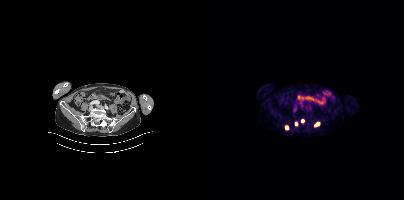
modality: PSMA PET/CT | tracer: 18F-PSMA | view: axial | PET matrix: 200×200
Coordinates are pixels of the whole 404×200 image, on the PET (right) panel. PSMA-avid tumor lesion bounding boxes (x0,y0,x1,y1): [284,125,289,130]; [314,122,319,126]; [294,121,298,126]; [301,119,304,123].